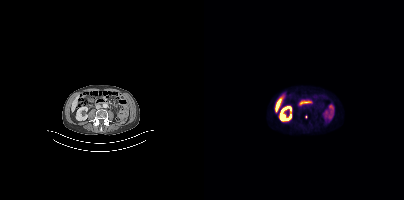
Coordinates are pixels of the whole 404×200 image, on the PET (right) panel. Small PSMA-avid focus (2 to 4 PET voxels across) near (center x, center y): (305, 117). Left: CT. Right: PSMA PET, same axial level, 18F tracer. Acquired on Siemens Biograph mCT Flow 20.